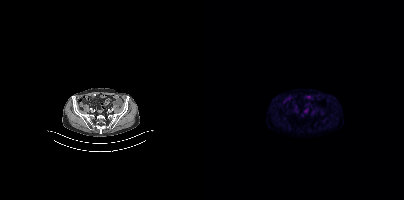
Findings: Negative for PSMA-avid disease on this slice.
- Paired axial CT (left) and PSMA PET (right), 18F tracer
- acquired on Siemens Biograph mCT Flow 20